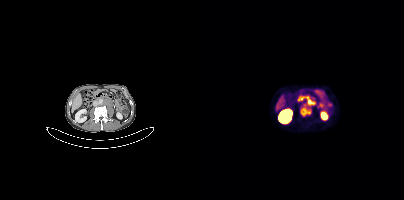
- Left: CT. Right: PSMA PET, same axial level, [68Ga]Ga-PSMA-11 tracer
Findings: Coordinates are pixels of the whole 404×200 image, on the PET (right) panel. PSMA-avid tumor lesion bounding box (x1, y1, x2, y2): x1=300 y1=96 x2=315 y2=116.